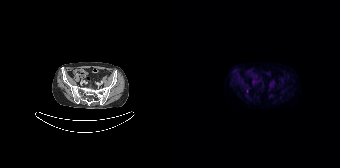
{"modality":"PSMA PET/CT","view":"axial","tracer":"18F-PSMA","image_size":[340,168],"boxes_on":"pet_panel","coord_format":"x0,y0,x1,y1","lesion_bboxes":[],"small_foci_centers":[[246,91]]}